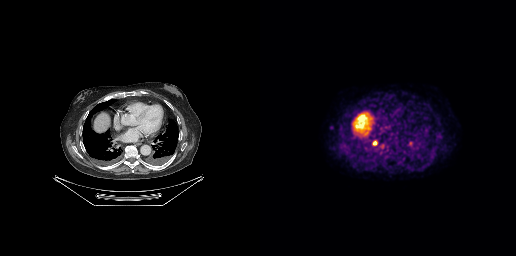
{"image_size":[516,256],"boxes_on":"pet_panel","coord_format":"x0,y0,x1,y1","lesion_bboxes":[[378,145,384,150],[373,141,377,145]],"small_foci_centers":[[410,143],[331,127]],"modality":"PSMA PET/CT","view":"axial","tracer":"[18F]PSMA-1007"}